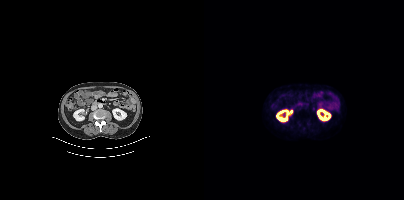
Findings: No PSMA-avid tumor lesions on this slice.
- Two-panel axial: CT | PSMA PET, 18F-PSMA tracer
- PET matrix 200×200, 4.1 mm in-plane voxel size